Left: CT. Right: PSMA PET, same axial level, 18F tracer. Facial anatomy redacted by setting a rectangular region of the head to black.
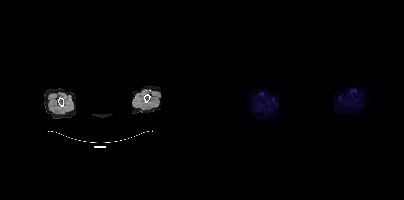
Negative for PSMA-avid disease on this slice.